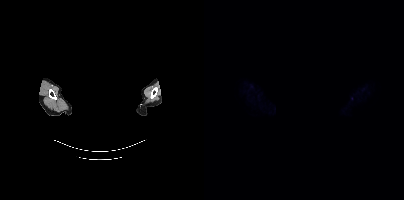
A rectangle over the head was blacked out to remove identifiable facial features.
No tumor lesions annotated on this slice.